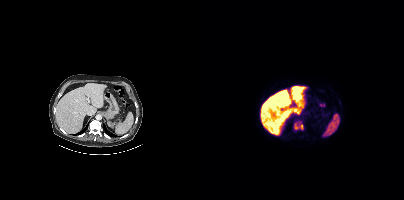
{"image_size":[404,200],"boxes_on":"pet_panel","coord_format":"x0,y0,x1,y1","lesion_bboxes":[[294,121,303,129]],"modality":"PSMA PET/CT","view":"axial","tracer":"18F"}